modality: PSMA PET/CT | tracer: [68Ga]Ga-PSMA-11 | view: axial
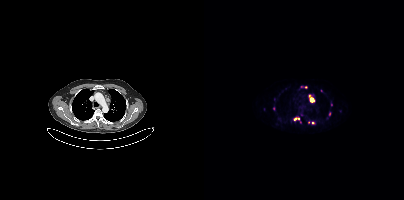
Coordinates are pixels of the whole 404×200 image, on the PET (right) panel. (showing 10 of 11 foci) PSMA-avid tumor lesion bounding boxes (x0,y0,x1,y1): [309,95,313,102]; [294,117,299,120]; [301,86,306,88]. Small PSMA-avid foci (2 to 4 PET voxels across) near (center x, center y): (329, 113); (273, 108); (331, 104); (308, 122); (312, 122); (321, 90); (301, 114).